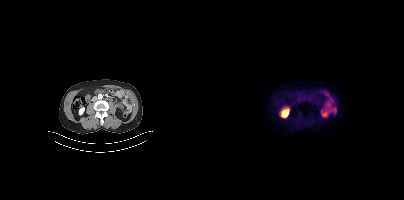
This slice has no annotated PSMA-avid lesion. Paired axial CT (left) and PSMA PET (right), 18F-PSMA tracer. Acquired on Siemens Biograph mCT Flow 20. Slice 178 of 425.